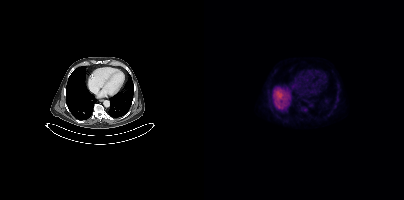
{"modality":"PSMA PET/CT","view":"axial","tracer":"18F-PSMA","image_size":[404,200],"boxes_on":"pet_panel","coord_format":"x0,y0,x1,y1","lesion_bboxes":[],"small_foci_centers":[[305,109]]}